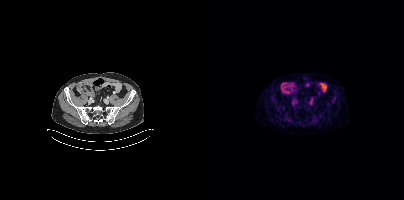
No tumor lesions annotated on this slice.